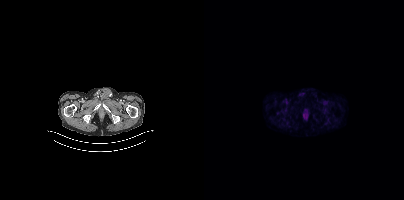
{"modality":"PSMA PET/CT","view":"axial","tracer":"18F","image_size":[404,200],"boxes_on":"pet_panel","coord_format":"x0,y0,x1,y1","psma_avid_lesions":false}